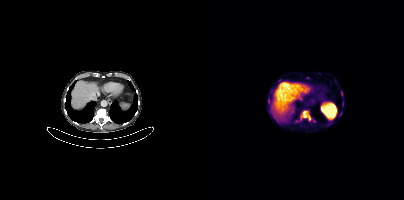
Coordinates are pixels of the whole 404×200 image, on the PET (right) panel. (showing 1 of 2 foci) PSMA-avid tumor lesion bounding box (x1, y1, x2, y2): x1=300 y1=110 x2=311 y2=120.
modality: PSMA PET/CT | tracer: [18F]PSMA-1007 | view: axial | PET matrix: 200×200